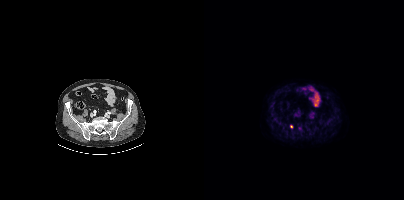
Paired axial CT (left) and PSMA PET (right), [18F]PSMA-1007 tracer. PET matrix 200×200, 4.1 mm in-plane voxel size. Coordinates are pixels of the whole 404×200 image, on the PET (right) panel. Small PSMA-avid focus (2 to 4 PET voxels across) near (center x, center y): (291, 126).